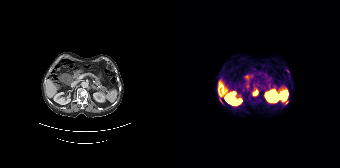
Coordinates are pixels of the whole 340×168 image, on the PET (right) panel. PSMA-avid tumor lesion bounding boxes (x1, y1, x2, y2): x1=253 y1=90 x2=258 y2=96; x1=285 y1=100 x2=288 y2=104; x1=219 y1=99 x2=223 y2=104.